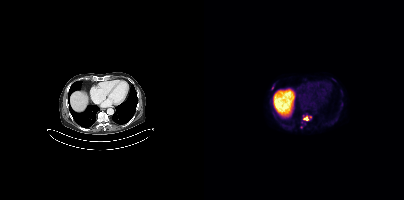
Coordinates are pixels of the whole 404×200 image, on the PET (right) panel. (showing 2 of 4 foci) PSMA-avid tumor lesion bounding box (x0, y0)-(x1, y1): (303, 115)-(309, 120). Small PSMA-avid focus (2 to 4 PET voxels across) near (center x, center y): (272, 88).